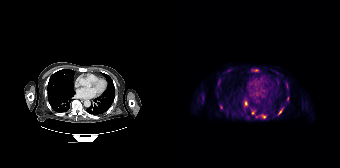
No PSMA-avid tumor lesions on this slice.
modality: PSMA PET/CT | tracer: [18F]PSMA-1007 | view: axial | PET matrix: 168×168